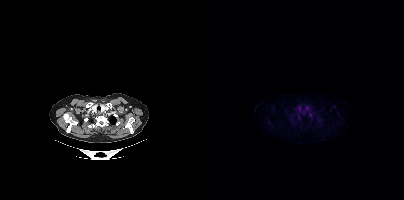
Technique: Left: CT. Right: PSMA PET, same axial level, 18F tracer.
Findings: No PSMA-avid tumor lesions on this slice.